- privacy masking over the head, with the pixels inside a rectangle set to black
- Two-panel axial: CT | PSMA PET, 18F tracer
- PET matrix 200×200, 4.1 mm in-plane voxel size
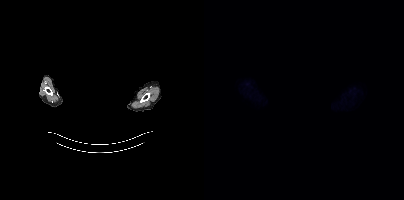
Findings: No PSMA-avid tumor lesions on this slice.